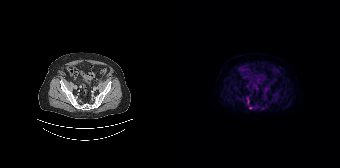
- Two-panel axial: CT | PSMA PET, 18F-PSMA tracer
- slice 48 of 165
Findings: Coordinates are pixels of the whole 340×168 image, on the PET (right) panel. (showing 1 of 2 foci) Small PSMA-avid focus (2 to 4 PET voxels across) near (center x, center y): (250, 107).